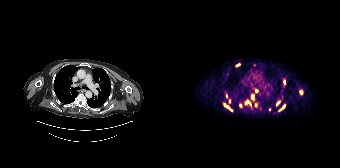
- Paired axial CT (left) and PSMA PET (right), 68Ga-PSMA tracer
Findings: Coordinates are pixels of the whole 340×168 image, on the PET (right) panel. (showing 14 of 16 foci) PSMA-avid tumor lesion bounding boxes (x1, y1, x2, y2): x1=227 y1=106 x2=232 y2=111; x1=236 y1=64 x2=240 y2=66; x1=280 y1=106 x2=284 y2=110. Small PSMA-avid foci (2 to 4 PET voxels across) near (center x, center y): (246, 102); (226, 95); (229, 101); (256, 91); (300, 92); (252, 96); (284, 82); (224, 104); (240, 105); (269, 109); (277, 103).